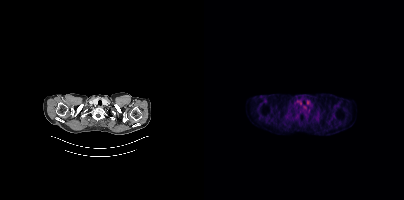
Technique: Two-panel axial: CT | PSMA PET, 18F tracer.
Findings: Negative for PSMA-avid disease on this slice.